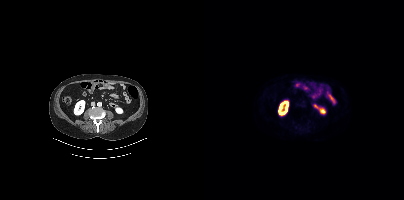
modality: PSMA PET/CT | tracer: [18F]PSMA-1007 | view: axial
No PSMA-avid tumor lesions on this slice.